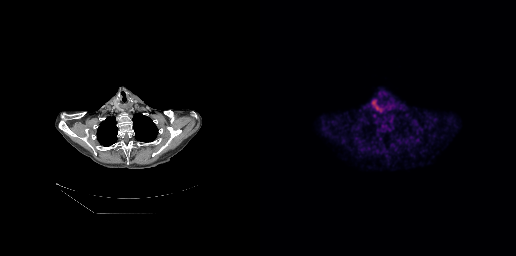
{"modality":"PSMA PET/CT","view":"axial","tracer":"18F","image_size":[516,256],"boxes_on":"pet_panel","coord_format":"x0,y0,x1,y1","psma_avid_lesions":false}